Two-panel axial: CT | PSMA PET, 18F tracer.
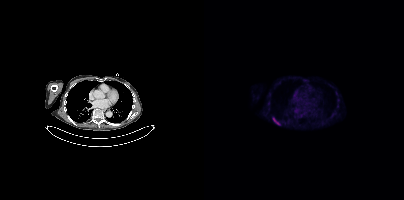
Coordinates are pixels of the whole 404×200 image, on the PET (right) panel. PSMA-avid tumor lesion bounding box (x0, y0)-(x1, y1): (273, 118)-(279, 124).